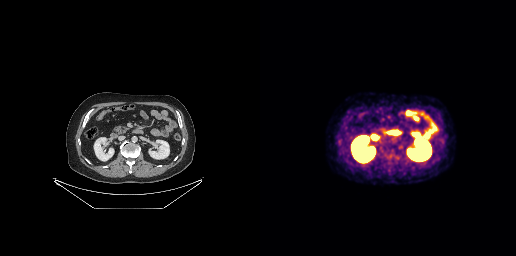
Technique: Left: CT. Right: PSMA PET, same axial level, [18F]PSMA-1007 tracer. PET matrix 256×256, 2.7 mm in-plane voxel size.
Findings: No tumor lesions annotated on this slice.